Paired axial CT (left) and PSMA PET (right), 18F tracer. Slice 109 of 354. PET matrix 200×200, 4.1 mm in-plane voxel size.
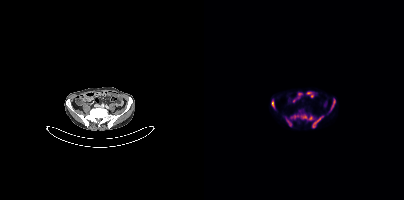
Coordinates are pixels of the whole 404×200 image, on the PET (right) panel. PSMA-avid tumor lesion bounding boxes:
| # | x0 | y0 | x1 | y1 |
|---|---|---|---|---|
| 1 | 290 | 114 | 312 | 120 |
| 2 | 312 | 116 | 323 | 127 |
| 3 | 329 | 98 | 335 | 112 |
| 4 | 285 | 117 | 292 | 126 |
| 5 | 271 | 100 | 274 | 108 |